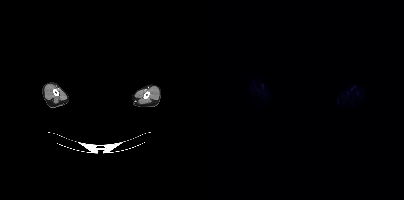
Negative for PSMA-avid disease on this slice.
de-identification: face masked with black rectangle | modality: PSMA PET/CT | tracer: [18F]PSMA-1007 | view: axial